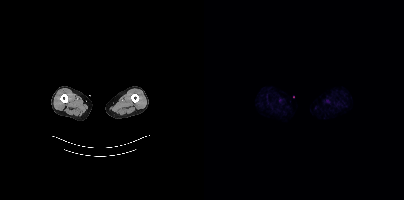
Two-panel axial: CT | PSMA PET, 18F tracer. Acquired on Siemens Biograph mCT Flow 20. Slice position z = -1034 mm. PET matrix 200×200, 4.1 mm in-plane voxel size. This slice has no annotated PSMA-avid lesion.